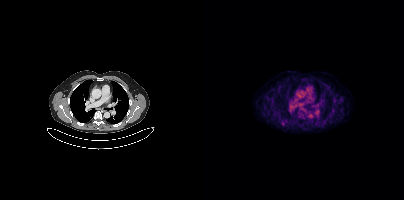
modality: PSMA PET/CT | tracer: 18F-PSMA | view: axial | PET matrix: 200×200
Coordinates are pixels of the whole 404×200 image, on the PET (right) panel. Small PSMA-avid focus (2 to 4 PET voxels across) near (center x, center y): (282, 123).